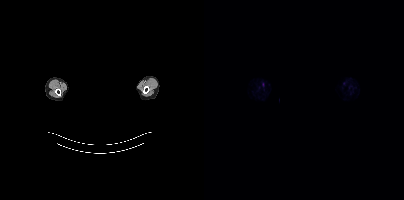
- Paired axial CT (left) and PSMA PET (right), 18F tracer
- slice 405 of 415
- privacy masking over the head, with the pixels inside a rectangle set to black
Findings: Negative for PSMA-avid disease on this slice.